modality: PSMA PET/CT | tracer: [18F]PSMA-1007 | view: axial | PET matrix: 200×200
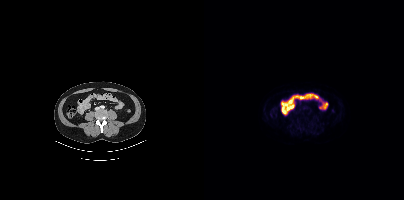
No PSMA-avid tumor lesions on this slice.